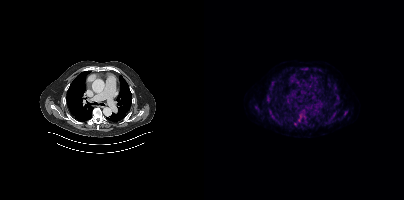
Coordinates are pixels of the whole 404×200 image, on the PET (right) panel. (showing 9 of 12 foci) PSMA-avid tumor lesion bounding boxes (x0, y0)-(x1, y1): (294, 111)-(307, 125); (270, 81)-(274, 86); (332, 110)-(338, 115); (303, 67)-(307, 70); (336, 95)-(339, 99); (328, 118)-(332, 121). Small PSMA-avid foci (2 to 4 PET voxels across) near (center x, center y): (345, 112); (334, 84); (256, 107). Paired axial CT (left) and PSMA PET (right), 18F tracer. Slice position z = -352 mm.